Paired axial CT (left) and PSMA PET (right), [68Ga]Ga-PSMA-11 tracer. Slice 39 of 263. PET matrix 256×256, 2.7 mm in-plane voxel size.
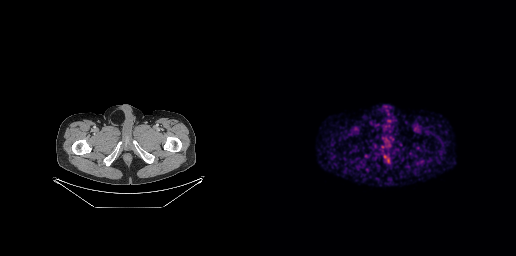
No PSMA-avid tumor lesions on this slice.